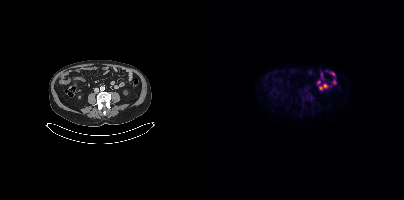
Paired axial CT (left) and PSMA PET (right), [18F]PSMA-1007 tracer. Acquired on Siemens Biograph mCT Flow 20. Coordinates are pixels of the whole 404×200 image, on the PET (right) panel. Small PSMA-avid focus (2 to 4 PET voxels across) near (center x, center y): (311, 97).